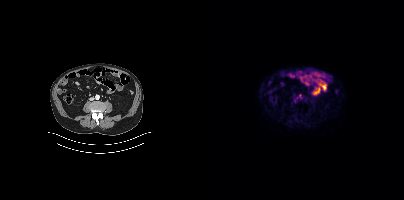
Only PSMA-avid lesion pieces thinner than 2 PET voxels on this slice (not listed).